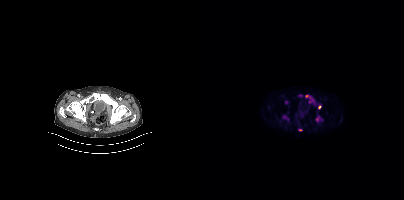
Coordinates are pixels of the whole 404×200 image, on the PET (right) panel. (showing 4 of 5 foci) PSMA-avid tumor lesion bounding box (x0,y0,x1,y1): [316,116,321,121]. Small PSMA-avid foci (2 to 4 PET voxels across) near (center x, center y): (319, 106) (307, 96) (300, 129).